Technique: Paired axial CT (left) and PSMA PET (right), 18F-PSMA tracer. slice 274 of 431.
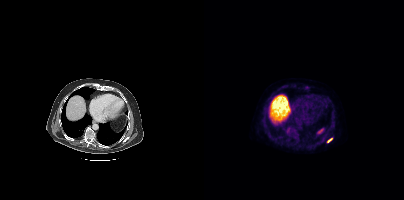
Findings: Coordinates are pixels of the whole 404×200 image, on the PET (right) panel. Small PSMA-avid focus (2 to 4 PET voxels across) near (center x, center y): (329, 140).